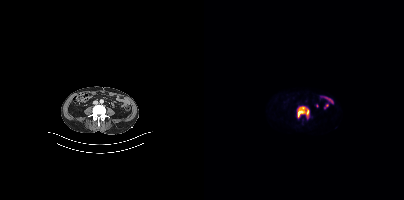
Left: CT. Right: PSMA PET, same axial level, [18F]PSMA-1007 tracer. Slice 142 of 387. Coordinates are pixels of the whole 404×200 image, on the PET (right) panel. PSMA-avid tumor lesion bounding box (x1, y1, x2, y2): x1=297 y1=106 x2=309 y2=118.